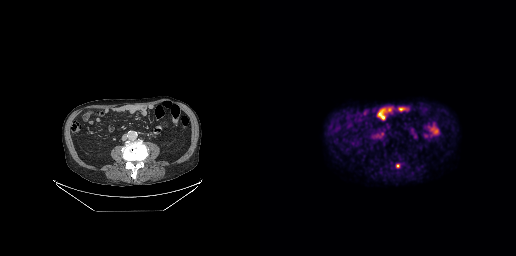
{"modality":"PSMA PET/CT","view":"axial","tracer":"[18F]PSMA-1007","image_size":[516,256],"boxes_on":"pet_panel","coord_format":"x0,y0,x1,y1","partial":true,"lesion_bboxes":[]}